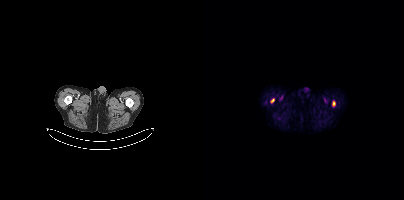
Coordinates are pixels of the whole 404×200 image, on the PET (right) panel. PSMA-avid tumor lesion bounding boxes (x1, y1, x2, y2): x1=270 y1=98 x2=274 y2=103 / x1=332 y1=101 x2=335 y2=105.